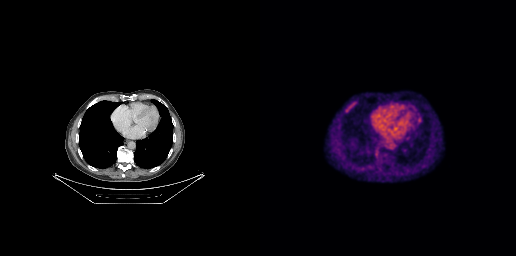
Paired axial CT (left) and PSMA PET (right), 18F tracer. PET matrix 256×256, 2.7 mm in-plane voxel size.
Coordinates are pixels of the whole 516×256 image, on the PET (right) panel. PSMA-avid tumor lesion bounding boxes:
| # | x0 | y0 | x1 | y1 |
|---|---|---|---|---|
| 1 | 345 | 101 | 357 | 112 |